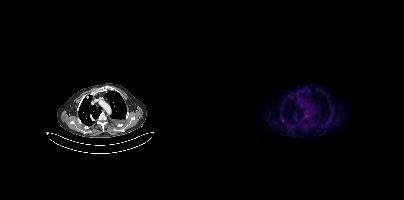
Coordinates are pixels of the whole 404×200 image, on the PET (right) panel. Small PSMA-avid focus (2 to 4 PET voxels across) near (center x, center y): (282, 120).